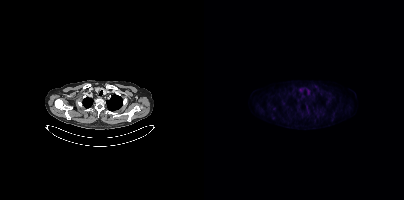
- Paired axial CT (left) and PSMA PET (right), 18F-PSMA tracer
Findings: Negative for PSMA-avid disease on this slice.